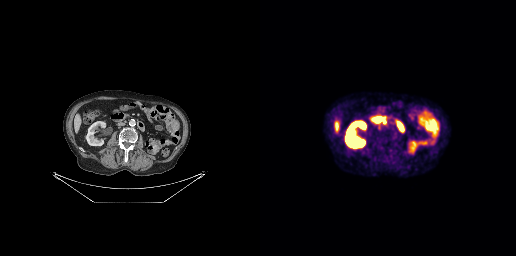
Coordinates are pixels of the whole 516×256 image, on the PET (right) panel. (showing 1 of 2 foci) Small PSMA-avid focus (2 to 4 PET voxels across) near (center x, center y): (384, 120).